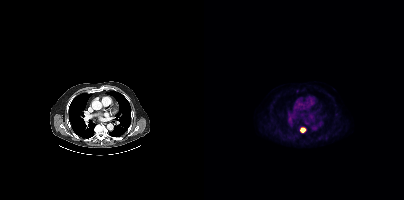
Left: CT. Right: PSMA PET, same axial level, 18F tracer. Acquired on Siemens Biograph mCT Flow 20. Slice 297 of 435. Coordinates are pixels of the whole 404×200 image, on the PET (right) panel. PSMA-avid tumor lesion bounding box (x0,y0,x1,y1): [300,128,305,132].